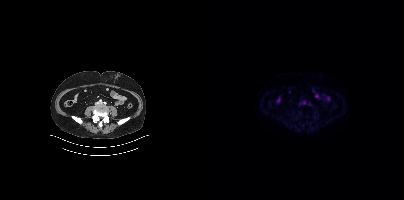
- Paired axial CT (left) and PSMA PET (right), 18F tracer
- PET matrix 200×200, 4.1 mm in-plane voxel size
Findings: This slice has no annotated PSMA-avid lesion.